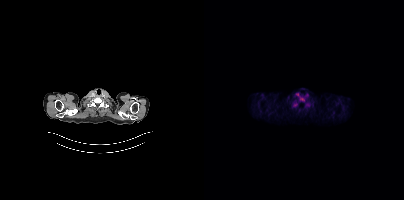
Negative for PSMA-avid disease on this slice.
modality: PSMA PET/CT | tracer: 18F-PSMA | view: axial | PET matrix: 200×200